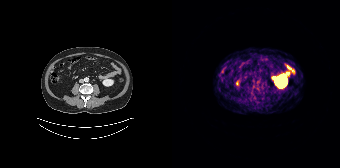
No PSMA-avid tumor lesions on this slice.